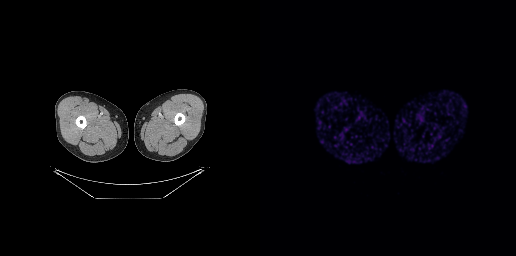
{"image_size":[516,256],"boxes_on":"pet_panel","coord_format":"x0,y0,x1,y1","psma_avid_lesions":false,"modality":"PSMA PET/CT","view":"axial","tracer":"68Ga-PSMA"}